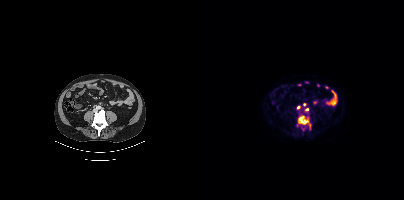
{"modality":"PSMA PET/CT","view":"axial","tracer":"[18F]PSMA-1007","image_size":[404,200],"boxes_on":"pet_panel","coord_format":"x0,y0,x1,y1","lesion_bboxes":[[298,116,308,124]],"small_foci_centers":[[298,107],[306,109],[304,104],[309,125]]}